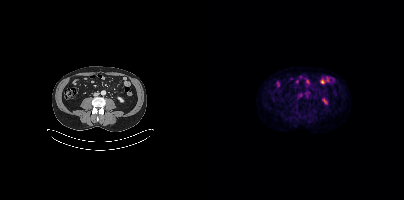
Coordinates are pixels of the whole 404×200 image, on the PET (right) panel. Small PSMA-avid focus (2 to 4 PET voxels across) near (center x, center y): (300, 94).
modality: PSMA PET/CT | tracer: 18F | view: axial